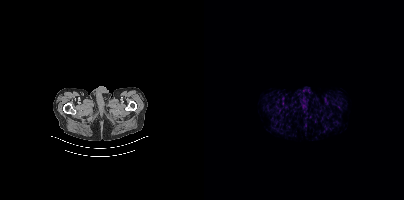
Paired axial CT (left) and PSMA PET (right), 18F tracer. Slice 12 of 427. PET matrix 200×200, 4.1 mm in-plane voxel size. No tumor lesions annotated on this slice.